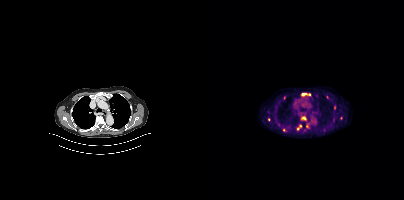
Coordinates are pixels of the whole 404×200 image, on the PET (right) panel. PSMA-avid tumor lesion bounding boxes (partial; 3 more foci not listed):
| # | x0 | y0 | x1 | y1 |
|---|---|---|---|---|
| 1 | 301 | 93 | 310 | 95 |
Small PSMA-avid foci (2 to 4 PET voxels across) near (center x, center y): (303, 118); (297, 128); (268, 119); (333, 119); (300, 125); (283, 129); (284, 97).
Left: CT. Right: PSMA PET, same axial level, 18F-PSMA tracer. Slice position z = -375 mm. PET matrix 200×200, 4.1 mm in-plane voxel size.